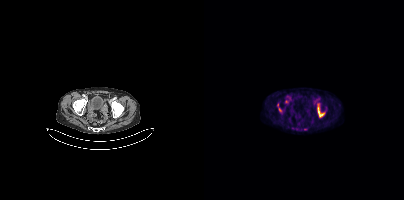
Coordinates are pixels of the whole 404×200 image, on the PET (right) panel. (showing 2 of 3 foci) PSMA-avid tumor lesion bounding box (x0,y0,x1,y1): [317,104,324,117]. Small PSMA-avid focus (2 to 4 PET voxels across) near (center x, center y): (280, 109).